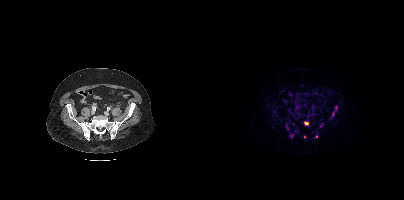
Paired axial CT (left) and PSMA PET (right), 68Ga-PSMA tracer. PET matrix 200×200, 4.1 mm in-plane voxel size.
Coordinates are pixels of the whole 404×200 image, on the PET (right) panel. PSMA-avid tumor lesion bounding boxes:
| # | x0 | y0 | x1 | y1 |
|---|---|---|---|---|
| 1 | 304 | 122 | 308 | 124 |
| 2 | 335 | 106 | 337 | 110 |
Small PSMA-avid foci (2 to 4 PET voxels across) near (center x, center y): (333, 113); (304, 136); (316, 136).